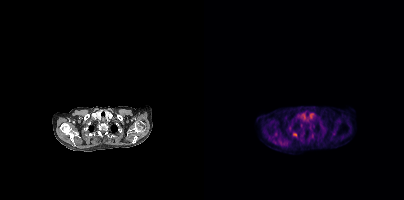
Coordinates are pixels of the whole 404×200 image, on the PET (right) panel. (showing 2 of 3 foci) PSMA-avid tumor lesion bounding box (x0, y0)-(x1, y1): (293, 132)-(297, 137). Small PSMA-avid focus (2 to 4 PET voxels across) near (center x, center y): (312, 135).